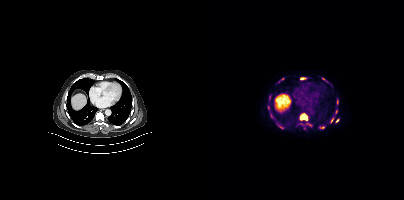
modality: PSMA PET/CT | tracer: 18F-PSMA | view: axial | PET matrix: 200×200
Coordinates are pixels of the whole 404×200 image, on the PET (right) panel. (showing 11 of 12 foci) PSMA-avid tumor lesion bounding boxes (x0, y0)-(x1, y1): (300, 114)-(307, 120) / (278, 125)-(283, 128) / (337, 100)-(338, 104). Small PSMA-avid foci (2 to 4 PET voxels across) near (center x, center y): (268, 107) / (302, 78) / (320, 127) / (332, 120) / (337, 120) / (323, 78) / (336, 111) / (282, 78).